Technique: Two-panel axial: CT | PSMA PET, 68Ga-PSMA tracer. acquired on Siemens Biograph 64-4R TruePoint.
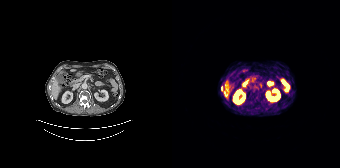
Findings: Coordinates are pixels of the whole 340×168 image, on the PET (right) panel. PSMA-avid tumor lesion bounding box (x0, y0)-(x1, y1): (221, 86)-(222, 90).